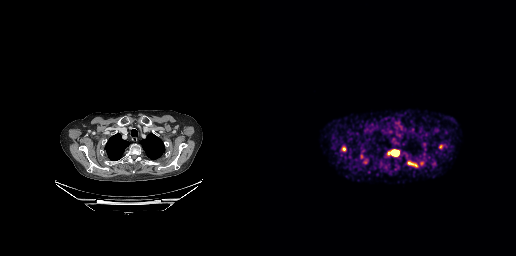
Coordinates are pixels of the whole 516×256 image, on the PET (right) panel. PSMA-avid tumor lesion bounding boxes:
| # | x0 | y0 | x1 | y1 |
|---|---|---|---|---|
| 1 | 387 | 150 | 398 | 155 |
| 2 | 408 | 162 | 417 | 166 |
| 3 | 360 | 153 | 364 | 159 |
Small PSMA-avid foci (2 to 4 PET voxels across) near (center x, center y): (343, 148); (440, 146); (422, 163).
Two-panel axial: CT | PSMA PET, 68Ga-PSMA tracer. Acquired on GE Discovery 690. Slice 216 of 263. PET matrix 256×256, 2.7 mm in-plane voxel size.